Paired axial CT (left) and PSMA PET (right), 18F tracer. Slice position z = -784 mm. PET matrix 200×200, 4.1 mm in-plane voxel size.
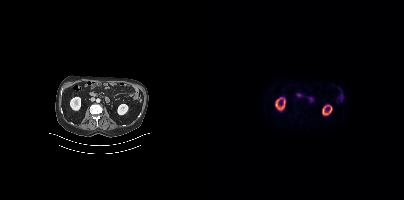
This slice has no annotated PSMA-avid lesion.